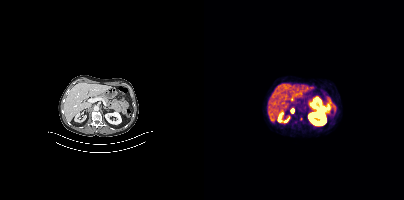
Findings: Coordinates are pixels of the whole 404×200 image, on the PET (right) panel. Small PSMA-avid focus (2 to 4 PET voxels across) near (center x, center y): (292, 110).
- Left: CT. Right: PSMA PET, same axial level, [68Ga]Ga-PSMA-11 tracer
- slice position z = -1184 mm
- PET matrix 200×200, 4.1 mm in-plane voxel size